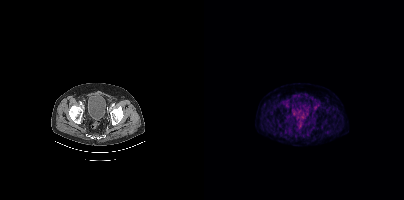
No tumor lesions annotated on this slice. Left: CT. Right: PSMA PET, same axial level, [18F]PSMA-1007 tracer. Slice 101 of 448. PET matrix 200×200, 4.1 mm in-plane voxel size.